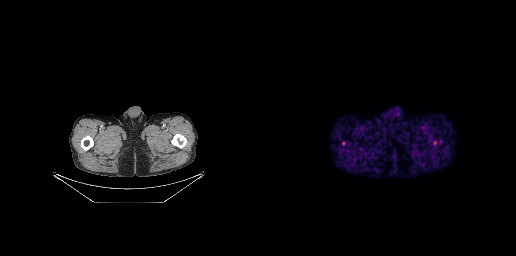
Technique: Paired axial CT (left) and PSMA PET (right), 68Ga-PSMA tracer. acquired on GE Discovery 690.
Findings: No tumor lesions annotated on this slice.